Technique: Two-panel axial: CT | PSMA PET, 18F-PSMA tracer.
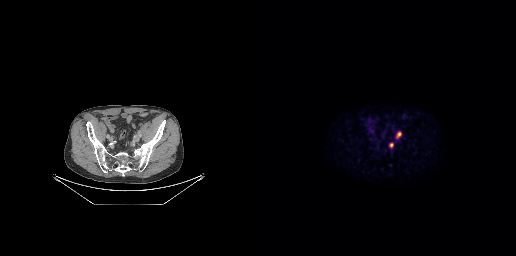
Findings: Coordinates are pixels of the whole 516×256 image, on the PET (right) panel. PSMA-avid tumor lesion bounding boxes (x1, y1, x2, y2): x1=396 y1=132 x2=401 y2=138 | x1=389 y1=142 x2=393 y2=148.